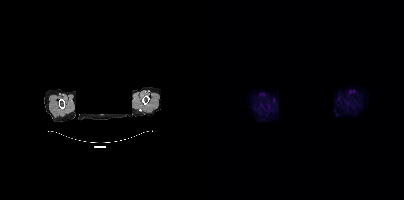
Facial anatomy redacted by setting a rectangular region of the head to black. Two-panel axial: CT | PSMA PET, 18F-PSMA tracer. Acquired on Siemens Biograph mCT Flow 20. PET matrix 200×200, 4.1 mm in-plane voxel size. No PSMA-avid tumor lesions on this slice.